Left: CT. Right: PSMA PET, same axial level, 18F tracer. Slice 406 of 425. Face de-identified by blanking a block of the head.
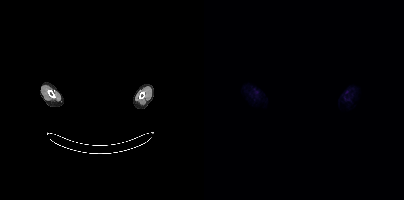
This slice has no annotated PSMA-avid lesion.